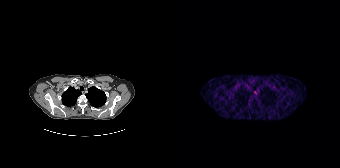
Only PSMA-avid lesion pieces thinner than 2 PET voxels on this slice (not listed).